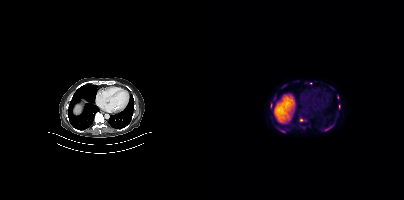
Coordinates are pixels of the whole 404×200 image, on the PET (right) panel. (showing 9 of 11 foci) PSMA-avid tumor lesion bounding boxes (x1, y1, x2, y2): x1=324 y1=125 x2=333 y2=130; x1=273 y1=96 x2=275 y2=100; x1=337 y1=95 x2=338 y2=99. Small PSMA-avid foci (2 to 4 PET voxels across) near (center x, center y): (283, 131); (301, 120); (283, 86); (339, 106); (277, 128); (310, 83). Paired axial CT (left) and PSMA PET (right), 18F tracer. Acquired on Siemens Biograph mCT Flow 20. Slice 254 of 413.